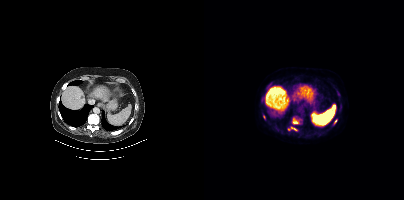
Left: CT. Right: PSMA PET, same axial level, [18F]PSMA-1007 tracer. Acquired on Siemens Biograph mCT Flow 20. Slice 267 of 462.
Coordinates are pixels of the whole 404×200 image, on the PET (right) panel. PSMA-avid tumor lesion bounding boxes:
| # | x0 | y0 | x1 | y1 |
|---|---|---|---|---|
| 1 | 292 | 118 | 299 | 124 |
| 2 | 288 | 127 | 297 | 130 |
| 3 | 267 | 85 | 269 | 89 |
| 4 | 334 | 119 | 337 | 123 |
Small PSMA-avid focus (2 to 4 PET voxels across) near (center x, center y): (264, 117).